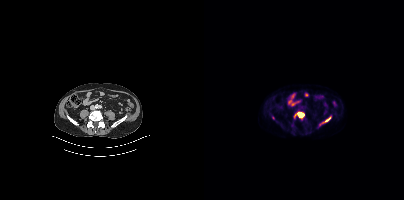
Findings: Coordinates are pixels of the whole 404×200 image, on the PET (right) panel. PSMA-avid tumor lesion bounding boxes (x1, y1, x2, y2): x1=298 y1=112 x2=303 y2=117 / x1=325 y1=116 x2=331 y2=121. Small PSMA-avid focus (2 to 4 PET voxels across) near (center x, center y): (273, 118).
- Two-panel axial: CT | PSMA PET, 18F tracer
- slice position z = -772 mm
- PET matrix 200×200, 4.1 mm in-plane voxel size